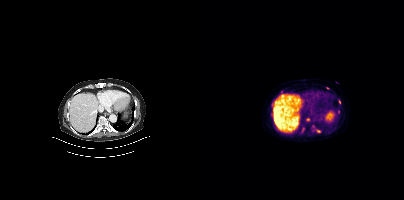
Coordinates are pixels of the whole 404×200 image, on the PET (right) panel. (showing 7 of 8 foci) PSMA-avid tumor lesion bounding boxes (x1, y1, x2, y2): x1=300 y1=128 x2=304 y2=133 | x1=316 y1=130 x2=320 y2=132. Small PSMA-avid foci (2 to 4 PET voxels across) near (center x, center y): (281, 92) | (339, 101) | (327, 88) | (338, 112) | (308, 119).